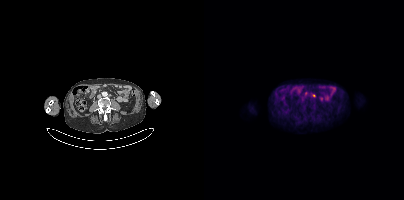
Coordinates are pixels of the whole 404×200 image, on the PET (right) panel. Small PSMA-avid foci (2 to 4 PET voxels across) near (center x, center y): (305, 93) / (314, 95) / (301, 99).
modality: PSMA PET/CT | tracer: 18F | view: axial